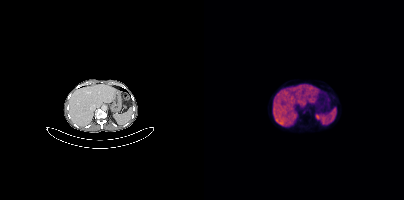
- Two-panel axial: CT | PSMA PET, 68Ga-PSMA tracer
- slice position z = -1350 mm
Findings: No PSMA-avid tumor lesions on this slice.